modality: PSMA PET/CT | tracer: [18F]PSMA-1007 | view: axial
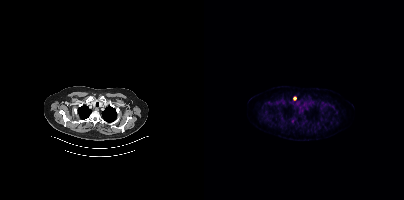
Coordinates are pixels of the whole 404×200 image, on the PET (right) panel. Small PSMA-avid focus (2 to 4 PET voxels across) near (center x, center y): (295, 98).